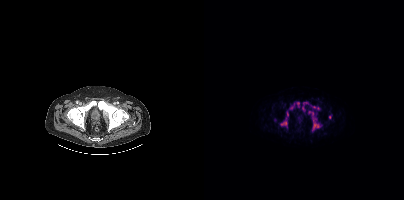
Technique: Two-panel axial: CT | PSMA PET, [18F]PSMA-1007 tracer. slice position z = -1002 mm. PET matrix 200×200, 4.1 mm in-plane voxel size.
Findings: Coordinates are pixels of the whole 404×200 image, on the PET (right) panel. (showing 9 of 12 foci) PSMA-avid tumor lesion bounding boxes (x0, y0)-(x1, y1): (289, 102)-(299, 110) / (302, 101)-(307, 110) / (313, 122)-(319, 128) / (280, 121)-(287, 125) / (308, 111)-(313, 114) / (313, 106)-(319, 109) / (286, 111)-(288, 115). Small PSMA-avid foci (2 to 4 PET voxels across) near (center x, center y): (313, 118) / (329, 117).